modality: PSMA PET/CT | tracer: [18F]PSMA-1007 | view: axial | PET matrix: 200×200
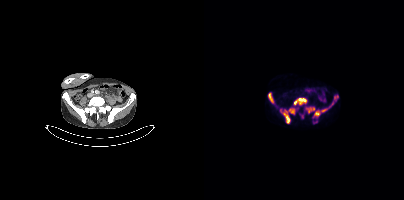
Coordinates are pixels of the whole 404×200 image, on the PET (right) panel. PSMA-avid tumor lesion bounding boxes (x1, y1, x2, y2): x1=294 y1=98 x2=306 y2=104 / x1=283 y1=110 x2=290 y2=123 / x1=312 y1=111 x2=319 y2=118 / x1=268 y1=93 x2=274 y2=103 / x1=330 y1=95 x2=338 y2=105 / x1=306 y1=107 x2=314 y2=112 / x1=289 y1=108 x2=294 y2=113 / x1=313 y1=121 x2=317 y2=123 / x1=280 y1=108 x2=281 y2=112. Small PSMA-avid focus (2 to 4 PET voxels across) near (center x, center y): (324, 110).